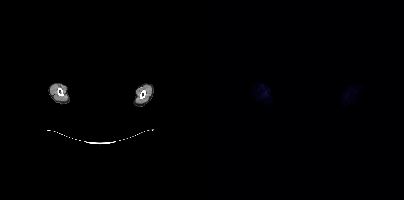
Findings: Negative for PSMA-avid disease on this slice.
- Left: CT. Right: PSMA PET, same axial level, [18F]PSMA-1007 tracer
- acquired on Siemens Biograph mCT Flow 20
- slice 350 of 375
- PET matrix 200×200, 4.1 mm in-plane voxel size
- head region blanked for anonymization (face removed)